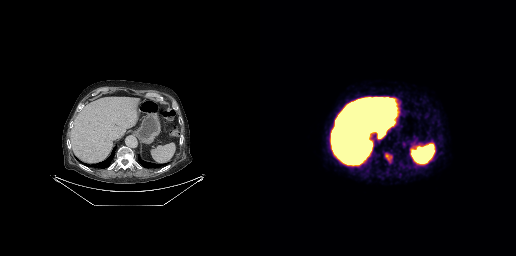
Coordinates are pixels of the whole 516×256 image, on the PET (right) panel. PSMA-avid tumor lesion bounding box (x0,y0,x1,y1): [385,153,392,162].
modality: PSMA PET/CT | tracer: [18F]PSMA-1007 | view: axial